Two-panel axial: CT | PSMA PET, [68Ga]Ga-PSMA-11 tracer. Acquired on GE Discovery 690. PET matrix 256×256, 2.7 mm in-plane voxel size.
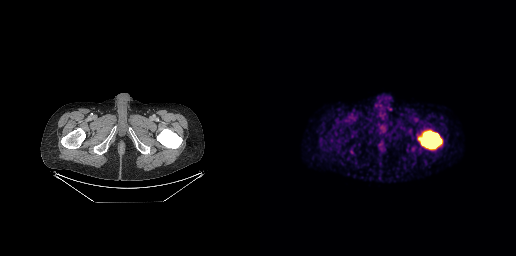
Coordinates are pixels of the whole 516×256 image, on the PET (right) panel. PSMA-avid tumor lesion bounding box (x1, y1, x2, y2): x1=418 y1=131 x2=441 y2=148.